Technique: Paired axial CT (left) and PSMA PET (right), 18F tracer. acquired on Siemens Biograph mCT Flow 20. PET matrix 200×200, 4.1 mm in-plane voxel size.
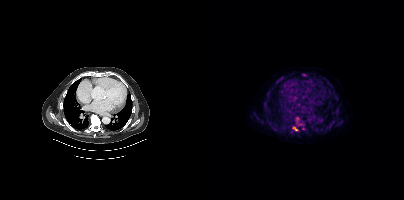
Findings: Coordinates are pixels of the whole 404×200 image, on the PET (right) panel. (showing 2 of 5 foci) PSMA-avid tumor lesion bounding boxes (x0,y0,x1,y1): [292,127,298,130], [302,74,306,75].